- Left: CT. Right: PSMA PET, same axial level, [18F]PSMA-1007 tracer
- acquired on Siemens Biograph mCT Flow 20
- PET matrix 200×200, 4.1 mm in-plane voxel size
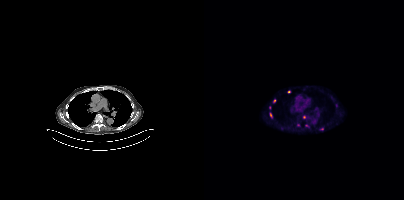
Findings: Coordinates are pixels of the whole 404×200 image, on the PET (right) panel. (showing 7 of 10 foci) Small PSMA-avid foci (2 to 4 PET voxels across) near (center x, center y): (288, 91); (282, 128); (304, 117); (270, 114); (274, 100); (298, 124); (322, 128).